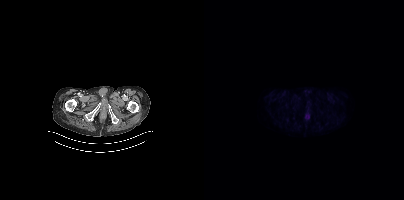
This slice has no annotated PSMA-avid lesion.